- Paired axial CT (left) and PSMA PET (right), 18F tracer
- PET matrix 200×200, 4.1 mm in-plane voxel size
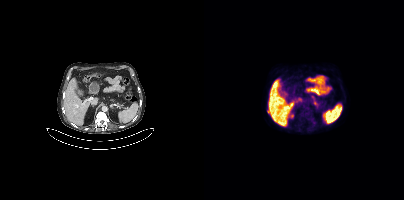
Findings: Coordinates are pixels of the whole 404×200 image, on the PET (right) panel. (showing 1 of 2 foci) Small PSMA-avid focus (2 to 4 PET voxels across) near (center x, center y): (268, 111).